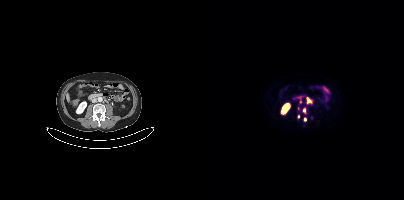
modality: PSMA PET/CT | tracer: 68Ga-PSMA | view: axial | PET matrix: 200×200
Coordinates are pixels of the whole 404×200 image, on the PET (right) panel. PSMA-avid tumor lesion bounding boxes (x0,y0,x1,y1): [303,108,306,112] [307,98,310,102]. Small PSMA-avid foci (2 to 4 PET voxels across) near (center x, center y): (298, 116) (311, 117) (300, 102) (298, 108) (304, 119).